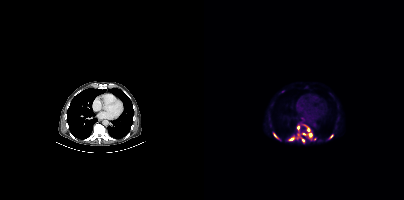
{"image_size":[404,200],"boxes_on":"pet_panel","coord_format":"x0,y0,x1,y1","partial":true,"lesion_bboxes":[[289,136,295,140],[304,124,309,131],[297,134,301,138],[329,134,333,138],[274,133,277,137]],"small_foci_centers":[[309,134],[298,126],[315,139],[303,140],[304,134],[282,91]],"modality":"PSMA PET/CT","view":"axial","tracer":"[18F]PSMA-1007"}